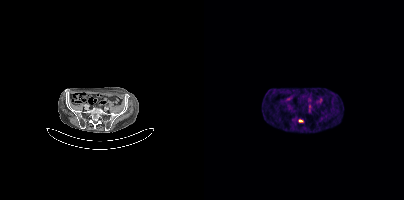
- Two-panel axial: CT | PSMA PET, [68Ga]Ga-PSMA-11 tracer
- PET matrix 200×200, 4.1 mm in-plane voxel size
Findings: Coordinates are pixels of the whole 404×200 image, on the PET (right) panel. Small PSMA-avid foci (2 to 4 PET voxels across) near (center x, center y): (300, 120) / (309, 105).